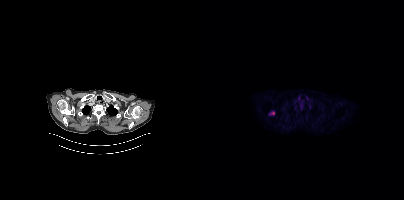
Findings: Coordinates are pixels of the whole 404×200 image, on the PET (right) panel. PSMA-avid tumor lesion bounding box (x1, y1, x2, y2): x1=269 y1=111 x2=274 y2=114.
Technique: Paired axial CT (left) and PSMA PET (right), 18F tracer. acquired on Siemens Biograph mCT Flow 20. slice 346 of 421.